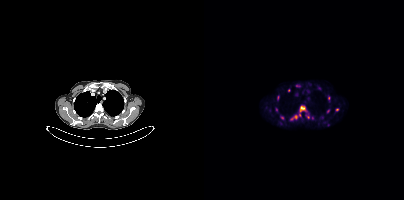
Coordinates are pixels of the whole 404×200 image, on the PET (right) panel. (showing 11 of 12 foci) PSMA-avid tumor lesion bounding box (x0,y0,x1,y1): [290,105,307,120]. Small PSMA-avid foci (2 to 4 PET voxels across) near (center x, center y): (336, 109), (281, 117), (278, 97), (329, 97), (307, 116), (328, 110), (289, 90), (297, 85), (276, 109), (312, 117).